- Paired axial CT (left) and PSMA PET (right), [68Ga]Ga-PSMA-11 tracer
- acquired on Siemens Biograph 64-4R TruePoint
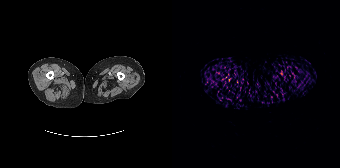
Findings: No PSMA-avid tumor lesions on this slice.